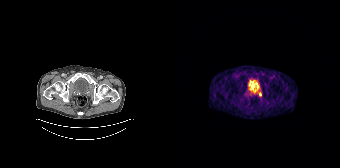
Coordinates are pixels of the whole 340×168 image, on the PET (right) panel. (showing 1 of 2 foci) PSMA-avid tumor lesion bounding box (x1, y1, x2, y2): x1=259 y1=92 x2=261 y2=96. Two-panel axial: CT | PSMA PET, 68Ga-PSMA tracer. PET matrix 168×168, 4.1 mm in-plane voxel size.